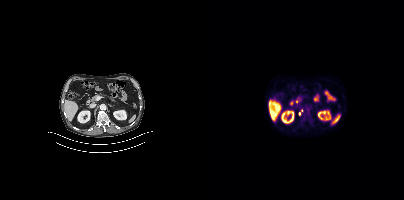
Left: CT. Right: PSMA PET, same axial level, 18F tracer. Slice position z = -1128 mm. PET matrix 200×200, 4.1 mm in-plane voxel size. Coordinates are pixels of the whole 404×200 image, on the PET (right) panel. Small PSMA-avid foci (2 to 4 PET voxels across) near (center x, center y): (299, 113) | (301, 110).